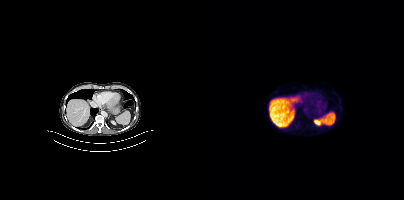
No PSMA-avid tumor lesions on this slice.